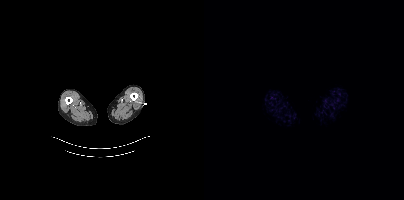
No tumor lesions annotated on this slice.
modality: PSMA PET/CT | tracer: 18F | view: axial